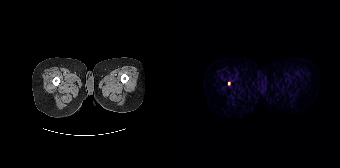
Coordinates are pixels of the whole 340×168 image, on the PET (right) panel. Small PSMA-avid focus (2 to 4 PET voxels across) near (center x, center y): (229, 83). Two-panel axial: CT | PSMA PET, 68Ga tracer. PET matrix 168×168, 4.1 mm in-plane voxel size.